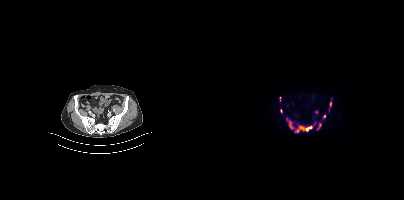
{"modality":"PSMA PET/CT","view":"axial","tracer":"18F-PSMA","image_size":[404,200],"boxes_on":"pet_panel","coord_format":"x0,y0,x1,y1","partial":true,"lesion_bboxes":[[295,126,312,132],[289,121,293,129],[317,124,321,129],[280,97,281,101]],"small_foci_centers":[[281,110],[330,103],[324,115],[315,121]]}